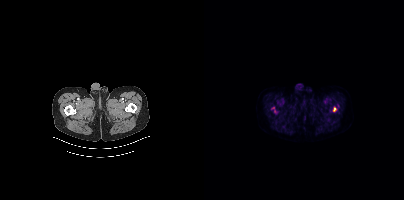
- Left: CT. Right: PSMA PET, same axial level, 18F-PSMA tracer
- slice 27 of 407
- PET matrix 200×200, 4.1 mm in-plane voxel size
Findings: Coordinates are pixels of the whole 404×200 image, on the PET (right) panel. PSMA-avid tumor lesion bounding box (x1, y1, x2, y2): x1=333 y1=107 x2=336 y2=111. Small PSMA-avid focus (2 to 4 PET voxels across) near (center x, center y): (273, 107).